Left: CT. Right: PSMA PET, same axial level, 18F-PSMA tracer. Acquired on Siemens Biograph mCT Flow 20. Slice position z = -650 mm.
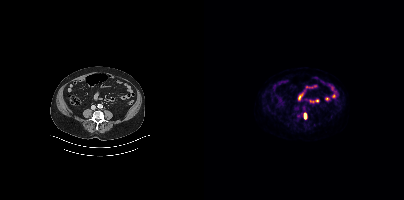
Coordinates are pixels of the whole 404×200 image, on the PET (right) panel. PSMA-avid tumor lesion bounding boxes:
| # | x0 | y0 | x1 | y1 |
|---|---|---|---|---|
| 1 | 304 | 113 | 306 | 119 |